Paired axial CT (left) and PSMA PET (right), [18F]PSMA-1007 tracer. Slice 28 of 423. PET matrix 200×200, 4.1 mm in-plane voxel size.
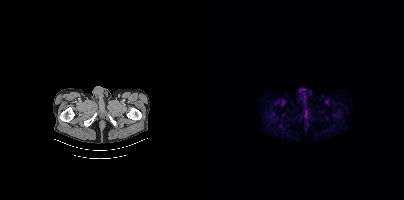
No PSMA-avid tumor lesions on this slice.